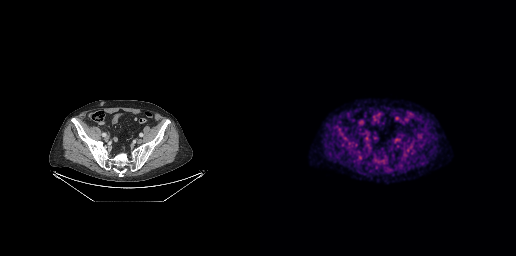
Paired axial CT (left) and PSMA PET (right), 18F tracer. Slice position z = -762 mm. PET matrix 256×256, 2.7 mm in-plane voxel size. Negative for PSMA-avid disease on this slice.